Technique: Left: CT. Right: PSMA PET, same axial level, 18F-PSMA tracer. slice position z = -128 mm.
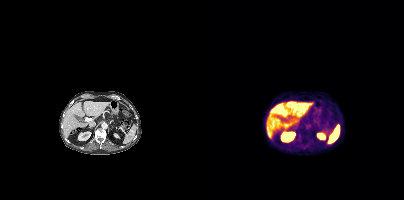
Findings: No tumor lesions annotated on this slice.